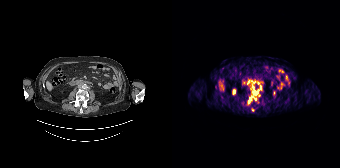
Findings: Coordinates are pixels of the whole 340×168 image, on the PET (right) panel. (showing 5 of 7 foci) PSMA-avid tumor lesion bounding boxes (x1, y1, x2, y2): x1=253 y1=90 x2=258 y2=95 | x1=248 y1=97 x2=251 y2=103. Small PSMA-avid foci (2 to 4 PET voxels across) near (center x, center y): (260, 87) | (252, 87) | (255, 98).
- Paired axial CT (left) and PSMA PET (right), [68Ga]Ga-PSMA-11 tracer
- acquired on Siemens Biograph 64-4R TruePoint
- slice position z = -1060 mm